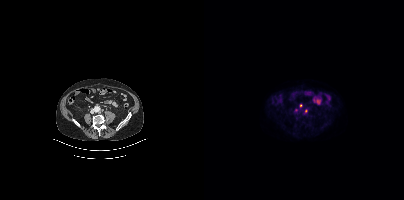
Coordinates are pixels of the whole 404×200 image, on the PET (right) panel. Small PSMA-avid focus (2 to 4 PET voxels across) near (center x, center y): (306, 111). Two-panel axial: CT | PSMA PET, 18F-PSMA tracer. PET matrix 200×200, 4.1 mm in-plane voxel size.